Paired axial CT (left) and PSMA PET (right), 18F-PSMA tracer. PET matrix 200×200, 4.1 mm in-plane voxel size.
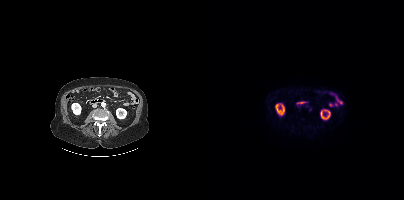
No tumor lesions annotated on this slice.